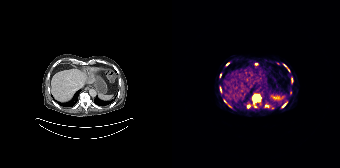
- Two-panel axial: CT | PSMA PET, 68Ga tracer
Findings: Coordinates are pixels of the whole 340×168 image, on the PET (right) panel. (showing 7 of 13 foci) PSMA-avid tumor lesion bounding boxes (x0, y0)-(x1, y1): (253, 94)-(259, 101) | (220, 87)-(222, 92). Small PSMA-avid foci (2 to 4 PET voxels across) near (center x, center y): (283, 105) | (248, 106) | (227, 64) | (256, 63) | (224, 100).